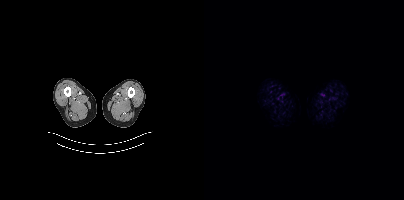
Two-panel axial: CT | PSMA PET, [18F]PSMA-1007 tracer. PET matrix 200×200, 4.1 mm in-plane voxel size. Negative for PSMA-avid disease on this slice.